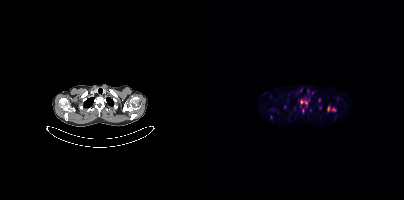
Findings: Coordinates are pixels of the whole 404×200 image, on the PET (right) panel. (showing 7 of 10 foci) PSMA-avid tumor lesion bounding boxes (x1, y1, x2, y2): x1=300 y1=99 x2=309 y2=107; x1=327 y1=105 x2=336 y2=111. Small PSMA-avid foci (2 to 4 PET voxels across) near (center x, center y): (303, 110); (319, 100); (320, 107); (284, 107); (271, 117).
- Left: CT. Right: PSMA PET, same axial level, 18F-PSMA tracer
- acquired on Siemens Biograph mCT Flow 20
- PET matrix 200×200, 4.1 mm in-plane voxel size